- Paired axial CT (left) and PSMA PET (right), 18F tracer
- slice 26 of 165
- PET matrix 168×168, 4.1 mm in-plane voxel size
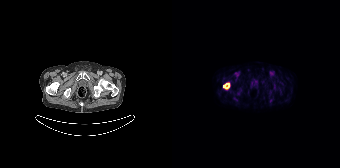
Findings: Coordinates are pixels of the whole 340×168 image, on the PET (right) panel. PSMA-avid tumor lesion bounding box (x0,y0,x1,y1): [223,82,230,89].